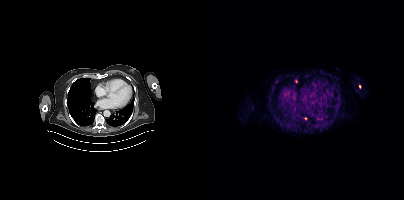
Coordinates are pixels of the whole 404×200 image, on the PET (right) panel. Small PSMA-avid foci (2 to 4 PET voxels across) near (center x, center y): (296, 81) / (305, 118) / (359, 86).